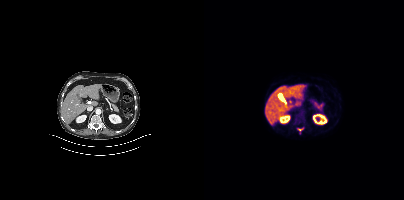
modality: PSMA PET/CT | tracer: 18F | view: axial | PET matrix: 200×200
Coordinates are pixels of the whole 404×200 image, on the PET (right) panel. PSMA-avid tumor lesion bounding box (x0, y0)-(x1, y1): (298, 129)-(302, 130).